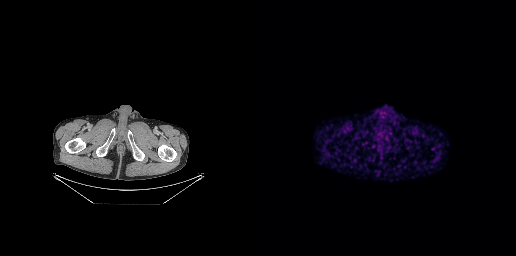
{"modality":"PSMA PET/CT","view":"axial","tracer":"68Ga","image_size":[516,256],"boxes_on":"pet_panel","coord_format":"x0,y0,x1,y1","psma_avid_lesions":false}